modality: PSMA PET/CT | tracer: 18F-PSMA | view: axial | PET matrix: 200×200
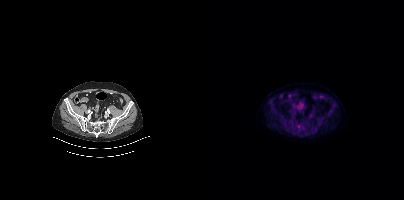
This slice has no annotated PSMA-avid lesion.